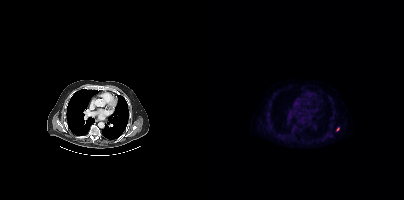
Coordinates are pixels of the whole 404×200 image, on the PET (right) panel. Small PSMA-avid focus (2 to 4 PET voxels across) near (center x, center y): (338, 129).